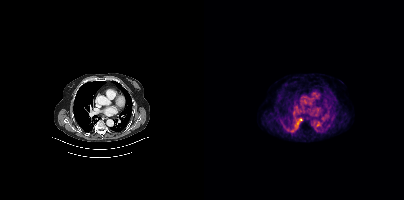
No PSMA-avid tumor lesions on this slice.